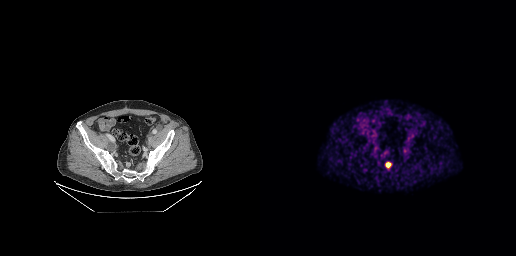
Coordinates are pixels of the whole 516×256 image, on the PET (right) panel. PSMA-avid tumor lesion bounding boxes:
| # | x0 | y0 | x1 | y1 |
|---|---|---|---|---|
| 1 | 385 | 162 | 391 | 167 |
Left: CT. Right: PSMA PET, same axial level, [68Ga]Ga-PSMA-11 tracer. Acquired on GE Discovery 690. Slice 68 of 263. PET matrix 256×256, 2.7 mm in-plane voxel size.